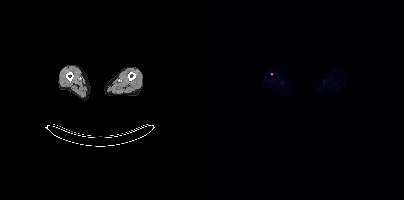
Coordinates are pixels of the whole 404×200 image, on the PET (right) panel. Small PSMA-avid focus (2 to 4 PET voxels across) near (center x, center y): (271, 73).